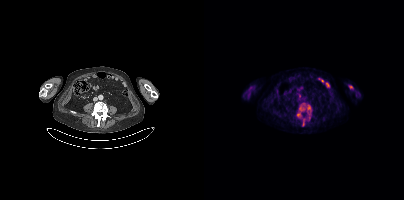
{"modality":"PSMA PET/CT","view":"axial","tracer":"[18F]PSMA-1007","image_size":[404,200],"boxes_on":"pet_panel","coord_format":"x0,y0,x1,y1","lesion_bboxes":[[297,103,311,119],[302,119,305,125]],"small_foci_centers":[[350,87]]}